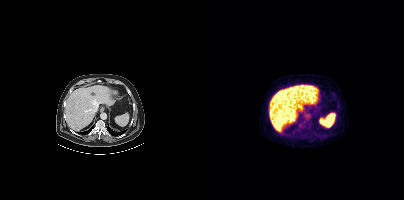
Negative for PSMA-avid disease on this slice. Two-panel axial: CT | PSMA PET, [18F]PSMA-1007 tracer. Slice position z = -1044 mm. PET matrix 200×200, 4.1 mm in-plane voxel size.